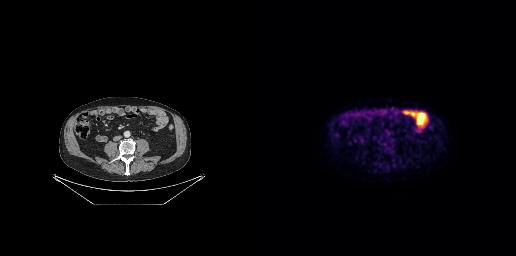
Negative for PSMA-avid disease on this slice.